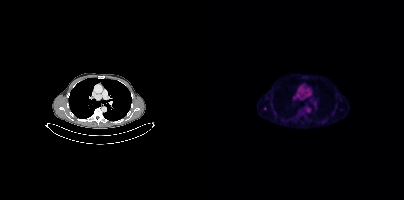
Coordinates are pixels of the whole 404×200 image, on the PET (right) panel. Small PSMA-avid focus (2 to 4 PET voxels across) near (center x, center y): (265, 108).